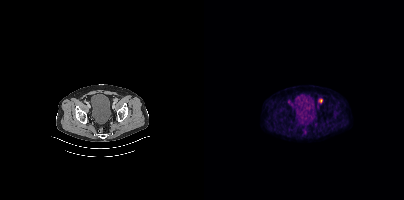
Coordinates are pixels of the whole 404×200 image, on the PET (right) panel. PSMA-avid tumor lesion bounding box (x0,y0,x1,y1): [318,98,322,103].
modality: PSMA PET/CT | tracer: [18F]PSMA-1007 | view: axial